Technique: Left: CT. Right: PSMA PET, same axial level, 18F-PSMA tracer. slice 88 of 427. PET matrix 200×200, 4.1 mm in-plane voxel size.
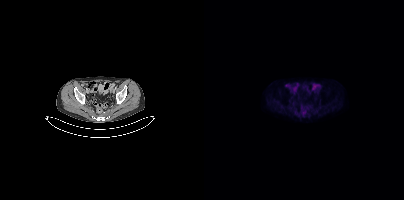
Findings: Coordinates are pixels of the whole 404×200 image, on the PET (right) panel. Small PSMA-avid focus (2 to 4 PET voxels across) near (center x, center y): (304, 112).